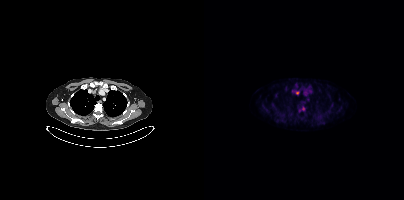
Left: CT. Right: PSMA PET, same axial level, 18F tracer. Acquired on Siemens Biograph mCT Flow 20. Slice 334 of 431. PET matrix 200×200, 4.1 mm in-plane voxel size.
Coordinates are pixels of the whole 404×200 image, on the PET (right) panel. PSMA-avid tumor lesion bounding boxes:
| # | x0 | y0 | x1 | y1 |
|---|---|---|---|---|
| 1 | 294 | 91 | 299 | 94 |
| 2 | 302 | 106 | 304 | 110 |
Small PSMA-avid focus (2 to 4 PET voxels across) near (center x, center y): (299, 110).